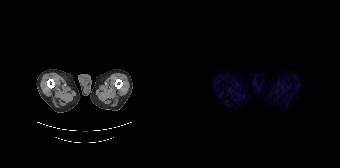
{"image_size":[340,168],"boxes_on":"pet_panel","coord_format":"x0,y0,x1,y1","psma_avid_lesions":false,"modality":"PSMA PET/CT","view":"axial","tracer":"68Ga-PSMA"}